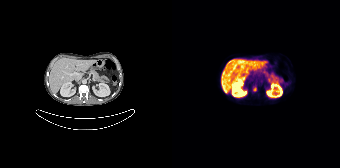
{"modality":"PSMA PET/CT","view":"axial","tracer":"[18F]PSMA-1007","image_size":[340,168],"boxes_on":"pet_panel","coord_format":"x0,y0,x1,y1","lesion_bboxes":[[252,84,256,91]]}